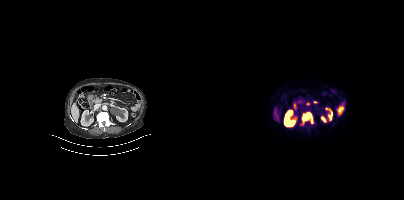
Left: CT. Right: PSMA PET, same axial level, 68Ga-PSMA tracer. Slice position z = 626 mm. PET matrix 200×200, 4.1 mm in-plane voxel size. Coordinates are pixels of the whole 404×200 image, on the PET (right) panel. (showing 3 of 4 foci) PSMA-avid tumor lesion bounding boxes (x1, y1, x2, y2): x1=301 y1=112 x2=312 y2=124 | x1=306 y1=102 x2=310 y2=105. Small PSMA-avid focus (2 to 4 PET voxels across) near (center x, center y): (275, 118).